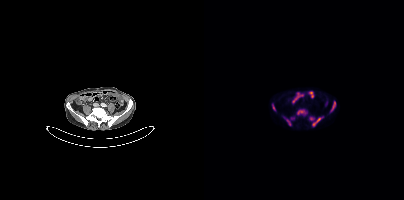
Coordinates are pixels of the whole 404×200 image, on the PET (right) panel. PSMA-avid tumor lesion bounding boxes (x0,y0,x1,y1): [297,110,306,114]; [330,101,335,111]; [312,118,321,126]; [283,116,291,125]; [272,104,276,111]. Small PSMA-avid foci (2 to 4 PET voxels across) near (center x, center y): (292, 118); (311, 118).